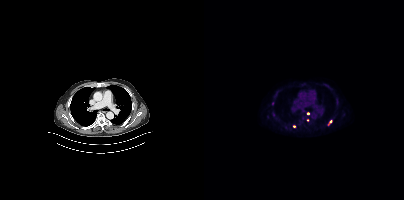
{"modality":"PSMA PET/CT","view":"axial","tracer":"18F","image_size":[404,200],"boxes_on":"pet_panel","coord_format":"x0,y0,x1,y1","partial":true,"lesion_bboxes":[[328,121,331,125]]}